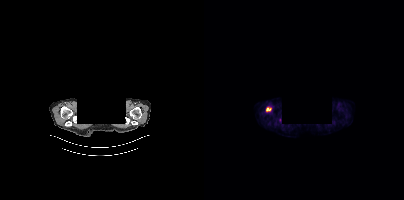
Face de-identified by blanking a block of the head.
Coordinates are pixels of the whole 404×200 image, on the PET (right) panel. (showing 1 of 2 foci) PSMA-avid tumor lesion bounding box (x1, y1, x2, y2): x1=266 y1=107 x2=270 y2=111.